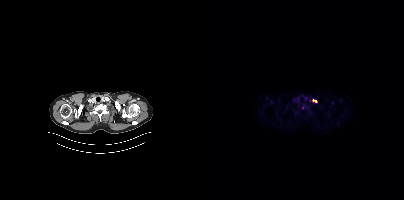
Only PSMA-avid lesion pieces thinner than 2 PET voxels on this slice (not listed).